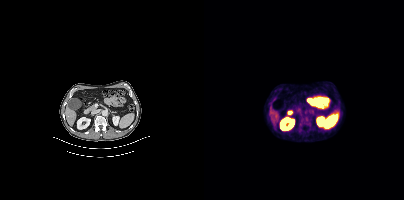
Paired axial CT (left) and PSMA PET (right), [18F]PSMA-1007 tracer. PET matrix 200×200, 4.1 mm in-plane voxel size.
Coordinates are pixels of the whole 404×200 image, on the PET (right) panel. PSMA-avid tumor lesion bounding boxes:
| # | x0 | y0 | x1 | y1 |
|---|---|---|---|---|
| 1 | 299 | 115 | 311 | 126 |